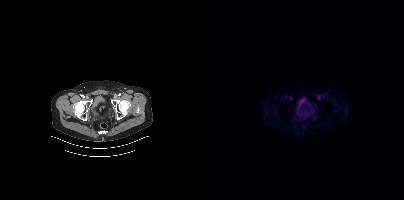
No PSMA-avid tumor lesions on this slice. Two-panel axial: CT | PSMA PET, 18F-PSMA tracer. Slice 78 of 442.